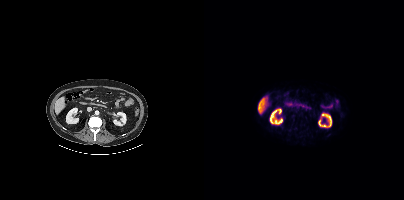
- Paired axial CT (left) and PSMA PET (right), 18F tracer
- acquired on Siemens Biograph mCT Flow 20
- slice position z = -770 mm
Findings: This slice has no annotated PSMA-avid lesion.